Left: CT. Right: PSMA PET, same axial level, [18F]PSMA-1007 tracer. Acquired on Siemens Biograph mCT Flow 20. Slice 228 of 431. PET matrix 200×200, 4.1 mm in-plane voxel size.
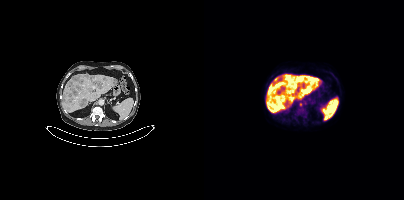
Coordinates are pixels of the whole 404×200 image, on the PET (right) panel. PSMA-avid tumor lesion bounding boxes:
| # | x0 | y0 | x1 | y1 |
|---|---|---|---|---|
| 1 | 295 | 75 | 304 | 82 |
| 2 | 274 | 108 | 278 | 112 |
Small PSMA-avid focus (2 to 4 PET voxels across) near (center x, center y): (300, 104).